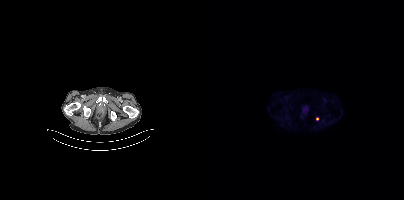
Left: CT. Right: PSMA PET, same axial level, 18F-PSMA tracer. Slice 55 of 375. Coordinates are pixels of the whole 404×200 image, on the PET (right) panel. Small PSMA-avid focus (2 to 4 PET voxels across) near (center x, center y): (317, 119).